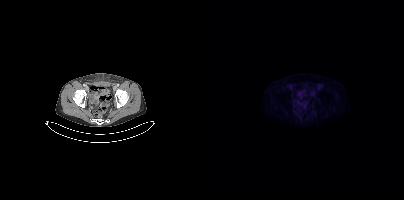
Findings: This slice has no annotated PSMA-avid lesion.
Technique: Left: CT. Right: PSMA PET, same axial level, 18F-PSMA tracer. PET matrix 200×200, 4.1 mm in-plane voxel size.